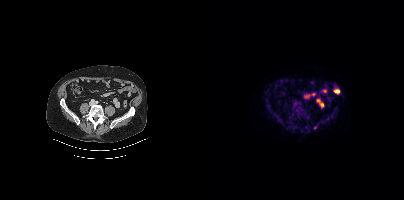
{"modality":"PSMA PET/CT","view":"axial","tracer":"18F","image_size":[404,200],"boxes_on":"pet_panel","coord_format":"x0,y0,x1,y1","lesion_bboxes":[],"small_foci_centers":[[315,127]]}